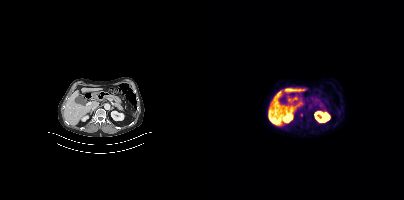
Coordinates are pixels of the whole 404×200 image, on the PET (right) panel. Small PSMA-avid focus (2 to 4 PET voxels across) near (center x, center y): (301, 114).